Technique: Left: CT. Right: PSMA PET, same axial level, [68Ga]Ga-PSMA-11 tracer. acquired on GE Discovery 690. slice position z = -445 mm. PET matrix 256×256, 2.7 mm in-plane voxel size.
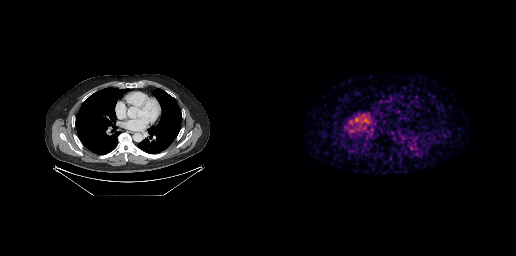
Findings: This slice has no annotated PSMA-avid lesion.